modality: PSMA PET/CT | tracer: [18F]PSMA-1007 | view: axial | PET matrix: 168×168
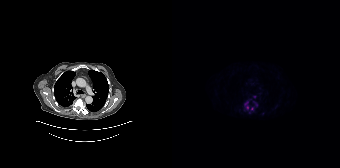
Coordinates are pixels of the whole 340×168 image, on the PET (right) panel. (showing 4 of 5 foci) PSMA-avid tumor lesion bounding box (x1, y1, x2, y2): x1=244 y1=101 x2=248 y2=109. Small PSMA-avid foci (2 to 4 PET voxels across) near (center x, center y): (252, 108) | (254, 96) | (256, 104).